Two-panel axial: CT | PSMA PET, 18F-PSMA tracer. Acquired on Siemens Biograph mCT Flow 20.
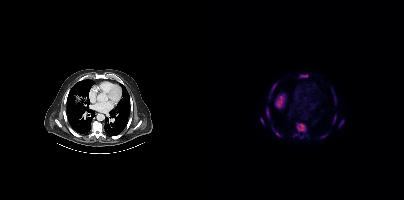
Coordinates are pixels of the whole 404×200 image, on the PET (right) panel. PSMA-avid tumor lesion bounding boxes:
| # | x0 | y0 | x1 | y1 |
|---|---|---|---|---|
| 1 | 293 | 123 | 305 | 137 |
| 2 | 331 | 88 | 336 | 104 |
| 3 | 273 | 129 | 280 | 136 |
| 4 | 300 | 75 | 307 | 77 |
| 5 | 339 | 120 | 343 | 127 |
| 6 | 333 | 115 | 336 | 123 |
| 7 | 266 | 107 | 268 | 113 |
| 8 | 272 | 83 | 277 | 87 |
| 9 | 321 | 134 | 327 | 138 |
| 10 | 269 | 94 | 270 | 99 |
Small PSMA-avid focus (2 to 4 PET voxels across) near (center x, center y): (302, 137).